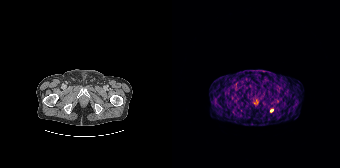
{"modality":"PSMA PET/CT","view":"axial","tracer":"68Ga","image_size":[340,168],"boxes_on":"pet_panel","coord_format":"x0,y0,x1,y1","lesion_bboxes":[],"small_foci_centers":[[271,110]]}